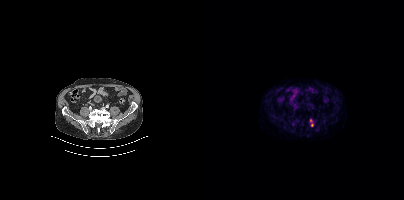
Technique: Paired axial CT (left) and PSMA PET (right), 18F tracer. slice position z = -1418 mm. PET matrix 200×200, 4.1 mm in-plane voxel size.
Findings: Coordinates are pixels of the whole 404×200 image, on the PET (right) panel. (showing 1 of 2 foci) Small PSMA-avid focus (2 to 4 PET voxels across) near (center x, center y): (311, 125).